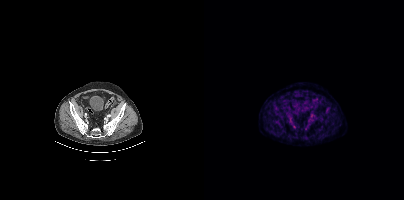
Negative for PSMA-avid disease on this slice.